Paired axial CT (left) and PSMA PET (right), 18F-PSMA tracer. Acquired on Siemens Biograph mCT Flow 20. Slice position z = -1069 mm.
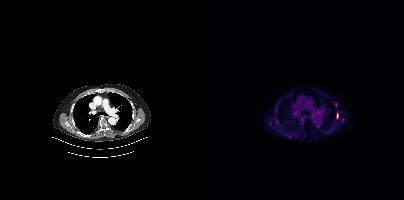
Coordinates are pixels of the whole 404×200 image, on the PET (right) panel. PSMA-avid tumor lesion bounding boxes (partial; 2 more foci not listed):
| # | x0 | y0 | x1 | y1 |
|---|---|---|---|---|
| 1 | 275 | 108 | 276 | 112 |
| 2 | 337 | 114 | 338 | 118 |
Small PSMA-avid foci (2 to 4 PET voxels across) near (center x, center y): (343, 119); (335, 104).